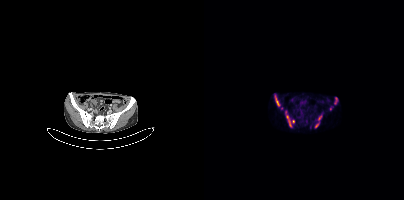
{"modality":"PSMA PET/CT","view":"axial","tracer":"68Ga-PSMA","image_size":[404,200],"boxes_on":"pet_panel","coord_format":"x0,y0,x1,y1","partial":true,"lesion_bboxes":[[275,95,279,105],[286,116,290,123],[334,98,337,104],[320,115,322,119]],"small_foci_centers":[[316,125],[285,112]]}